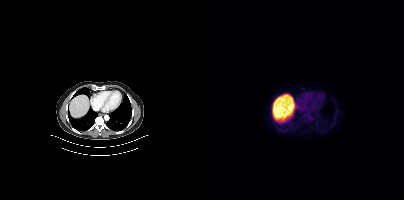
modality: PSMA PET/CT | tracer: [18F]PSMA-1007 | view: axial | PET matrix: 200×200
No PSMA-avid tumor lesions on this slice.